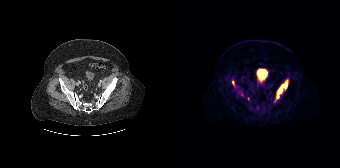
Findings: Coordinates are pixels of the whole 340×168 image, on the PET (right) panel. (showing 2 of 3 foci) PSMA-avid tumor lesion bounding box (x0, y0)-(x1, y1): (276, 80)-(287, 98). Small PSMA-avid focus (2 to 4 PET voxels across) near (center x, center y): (232, 82).
- Paired axial CT (left) and PSMA PET (right), 68Ga tracer
- acquired on Siemens Biograph 64-4R TruePoint